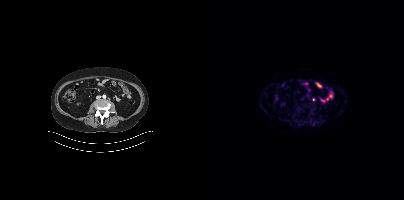
Coordinates are pixels of the whole 404×200 image, on the PET (right) panel. Small PSMA-avid focus (2 to 4 PET voxels across) near (center x, center y): (313, 99). Left: CT. Right: PSMA PET, same axial level, [18F]PSMA-1007 tracer. Slice 170 of 433.